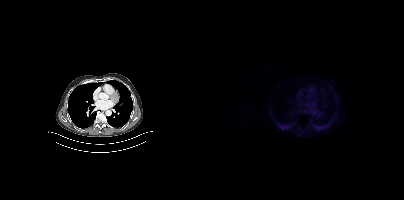
Technique: Two-panel axial: CT | PSMA PET, 18F-PSMA tracer. acquired on Siemens Biograph mCT Flow 20.
Findings: Negative for PSMA-avid disease on this slice.